Technique: Paired axial CT (left) and PSMA PET (right), [18F]PSMA-1007 tracer. PET matrix 256×256, 2.7 mm in-plane voxel size.
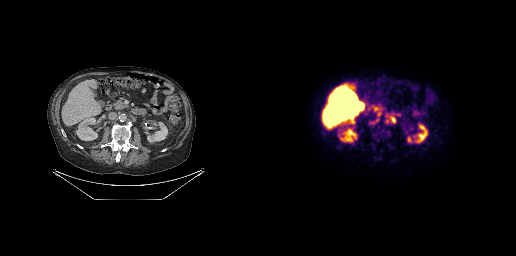
Findings: Coordinates are pixels of the whole 516×256 image, on the PET (right) panel. PSMA-avid tumor lesion bounding box (x0, y0)-(x1, y1): (386, 114)-(395, 123).